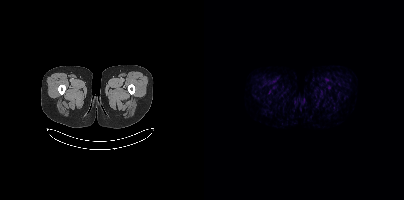
Left: CT. Right: PSMA PET, same axial level, [18F]PSMA-1007 tracer. Slice position z = -845 mm. PET matrix 200×200, 4.1 mm in-plane voxel size. This slice has no annotated PSMA-avid lesion.